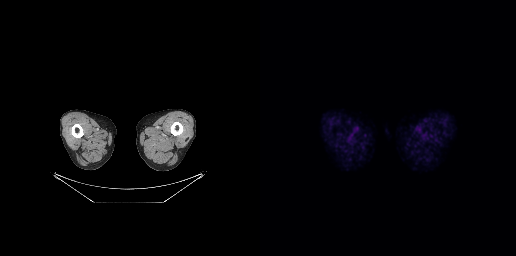
Paired axial CT (left) and PSMA PET (right), [18F]PSMA-1007 tracer. Slice position z = -878 mm. PET matrix 256×256, 2.7 mm in-plane voxel size. Negative for PSMA-avid disease on this slice.